Two-panel axial: CT | PSMA PET, [18F]PSMA-1007 tracer. Acquired on Siemens Biograph 64-4R TruePoint. Slice position z = -1230 mm.
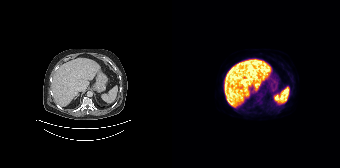
This slice has no annotated PSMA-avid lesion.